Left: CT. Right: PSMA PET, same axial level, [18F]PSMA-1007 tracer.
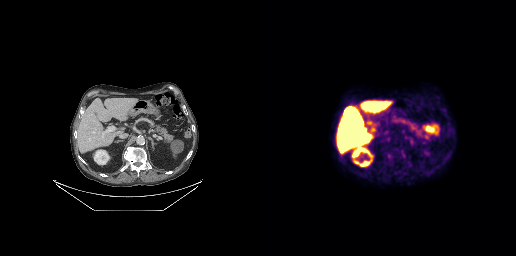
This slice has no annotated PSMA-avid lesion.